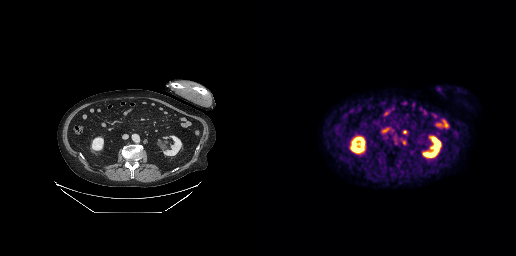
{"modality":"PSMA PET/CT","view":"axial","tracer":"18F","image_size":[516,256],"boxes_on":"pet_panel","coord_format":"x0,y0,x1,y1","lesion_bboxes":[],"small_foci_centers":[[404,132],[404,142]]}